Paired axial CT (left) and PSMA PET (right), 18F-PSMA tracer.
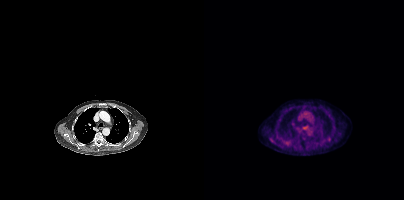
Coordinates are pixels of the whole 404×200 image, on the PET (right) panel. Small PSMA-avid focus (2 to 4 PET voxels across) near (center x, center y): (329, 139).